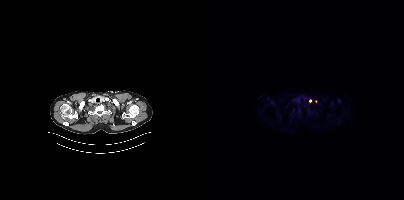
Only PSMA-avid lesion pieces thinner than 2 PET voxels on this slice (not listed).